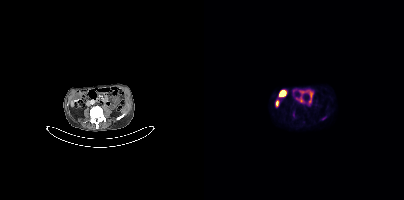
Coordinates are pixels of the whole 404×200 image, on the PET (right) panel. Small PSMA-avid focus (2 to 4 PET voxels across) near (center x, center y): (323, 118).